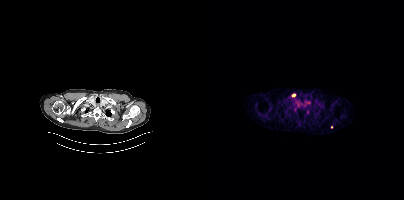
- Two-panel axial: CT | PSMA PET, 68Ga-PSMA tracer
- slice 307 of 373
Findings: Coordinates are pixels of the whole 404×200 image, on the PET (right) panel. Small PSMA-avid foci (2 to 4 PET voxels across) near (center x, center y): (293, 94) / (331, 126).